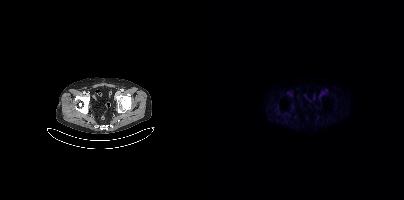
No tumor lesions annotated on this slice.